modality: PSMA PET/CT | tracer: 18F-PSMA | view: axial
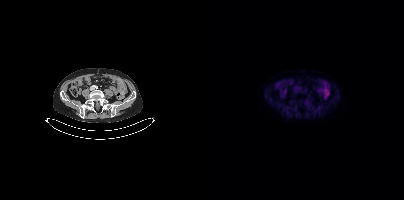
No tumor lesions annotated on this slice.